modality: PSMA PET/CT | tracer: 18F | view: axial | PET matrix: 200×200
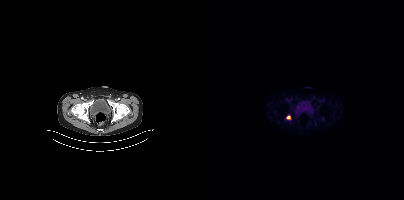
Coordinates are pixels of the whole 404×200 image, on the PET (right) panel. Small PSMA-avid focus (2 to 4 PET voxels across) near (center x, center y): (288, 117).